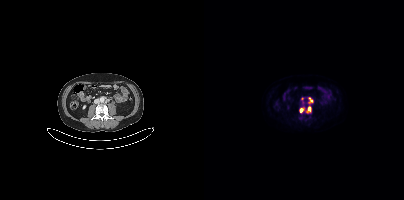
Coordinates are pixels of the whole 404×200 image, on the PET (right) panel. (showing 3 of 5 foci) PSMA-avid tumor lesion bounding boxes (x0, y0)-(x1, y1): (308, 106)-(310, 111) | (300, 108)-(303, 112) | (310, 98)-(312, 102).
modality: PSMA PET/CT | tracer: 18F | view: axial